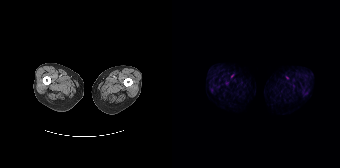
No PSMA-avid tumor lesions on this slice.